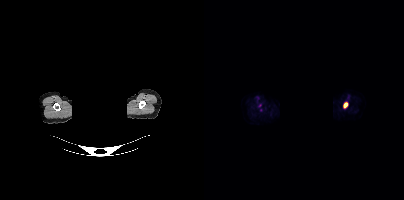
{"modality":"PSMA PET/CT","view":"axial","tracer":"18F-PSMA","image_size":[404,200],"boxes_on":"pet_panel","coord_format":"x0,y0,x1,y1","lesion_bboxes":[[343,102,347,107]],"redaction":"head region blanked (face removed)"}